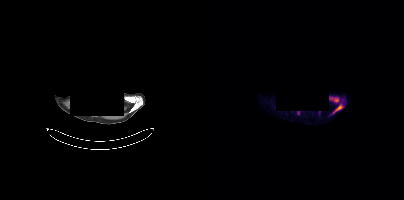
Findings: Coordinates are pixels of the whole 404×200 image, on the PET (right) panel. (showing 2 of 3 foci) PSMA-avid tumor lesion bounding boxes (x1, y1, x2, y2): x1=329 y1=97 x2=338 y2=102 / x1=333 y1=104 x2=342 y2=113.
Technique: Two-panel axial: CT | PSMA PET, 18F-PSMA tracer. slice 355 of 401.
Note: A rectangular block over the head has been blanked out for de-identification.